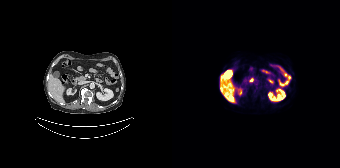
- Left: CT. Right: PSMA PET, same axial level, [18F]PSMA-1007 tracer
- acquired on Siemens Biograph 64-4R TruePoint
Findings: Coordinates are pixels of the whole 340×168 image, on the PET (right) panel. (showing 1 of 2 foci) Small PSMA-avid focus (2 to 4 PET voxels across) near (center x, center y): (231, 97).